modality: PSMA PET/CT | tracer: [68Ga]Ga-PSMA-11 | view: axial
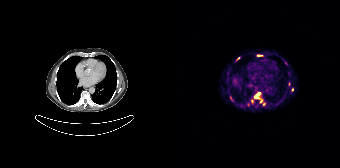
Coordinates are pixels of the whole 340×168 image, on the PET (right) panel. (showing 6 of 7 foci) PSMA-avid tumor lesion bounding boxes (x0, y0)-(x1, y1): (254, 92)-(262, 102); (257, 55)-(262, 56). Small PSMA-avid foci (2 to 4 PET voxels across) near (center x, center y): (292, 89); (238, 58); (252, 101); (263, 104).